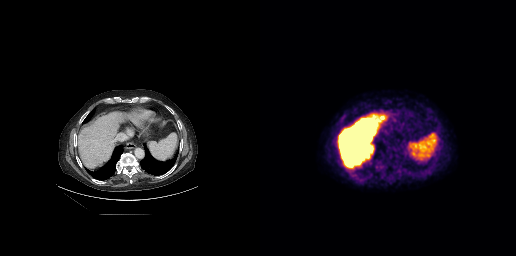
Coordinates are pixels of the whole 516×256 image, on the PET (right) panel. PSMA-avid tumor lesion bounding box (x0,y0,x1,y1): [382,160,387,165]. Two-panel axial: CT | PSMA PET, 18F-PSMA tracer. Acquired on GE Discovery 690. Slice position z = -310 mm. PET matrix 256×256, 2.7 mm in-plane voxel size.